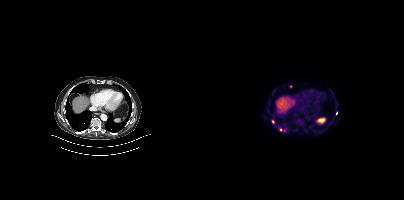
Coordinates are pixels of the whole 404×200 image, on the PET (right) panel. PSMA-avid tumor lesion bounding boxes:
| # | x0 | y0 | x1 | y1 |
|---|---|---|---|---|
| 1 | 279 | 128 | 285 | 131 |
Small PSMA-avid foci (2 to 4 PET voxels across) near (center x, center y): (272, 121); (290, 86); (336, 113).
Two-panel axial: CT | PSMA PET, 18F-PSMA tracer.